Technique: Two-panel axial: CT | PSMA PET, 18F tracer. slice 115 of 435.
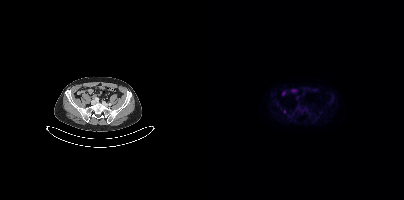
Findings: Coordinates are pixels of the whole 404×200 image, on the PET (right) panel. Small PSMA-avid focus (2 to 4 PET voxels across) near (center x, center y): (284, 111).